- Paired axial CT (left) and PSMA PET (right), [18F]PSMA-1007 tracer
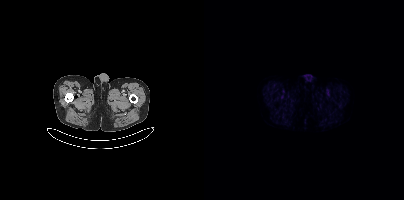
Findings: Negative for PSMA-avid disease on this slice.